Two-panel axial: CT | PSMA PET, 18F tracer.
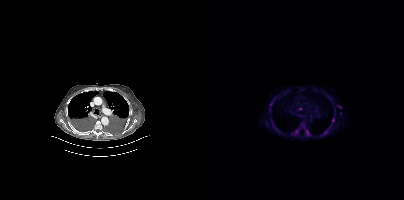
Coordinates are pixels of the whole 404×200 image, on the PET (right) panel. (showing 6 of 9 foci) PSMA-avid tumor lesion bounding boxes (x1, y1, x2, y2): x1=294 y1=127 x2=300 y2=134 | x1=323 y1=130 x2=327 y2=134. Small PSMA-avid foci (2 to 4 PET voxels across) near (center x, center y): (307, 131) | (271, 104) | (333, 120) | (300, 108).